- Two-panel axial: CT | PSMA PET, 18F-PSMA tracer
- slice 274 of 397
- PET matrix 200×200, 4.1 mm in-plane voxel size
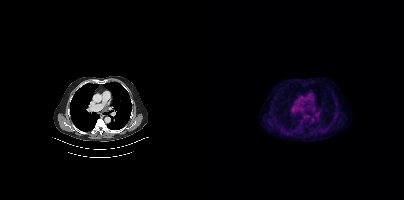
Findings: Negative for PSMA-avid disease on this slice.